modality: PSMA PET/CT | tracer: 18F | view: axial | PET matrix: 200×200
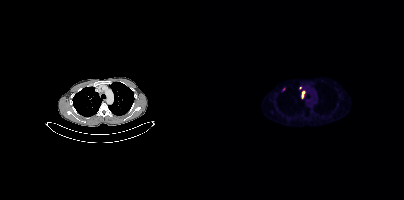
Coordinates are pixels of the whole 404×200 image, on the PET (right) panel. Small PSMA-avid foci (2 to 4 PET voxels across) near (center x, center y): (303, 92); (302, 96); (283, 89); (300, 87).